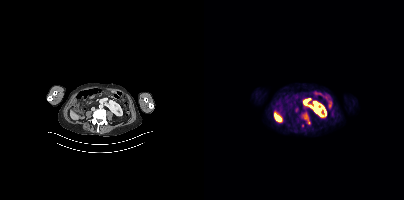
Paired axial CT (left) and PSMA PET (right), 18F tracer. PET matrix 200×200, 4.1 mm in-plane voxel size.
Coordinates are pixels of the whole 404×200 image, on the PET (right) panel. PSMA-avid tumor lesion bounding boxes:
| # | x0 | y0 | x1 | y1 |
|---|---|---|---|---|
| 1 | 303 | 113 | 310 | 123 |